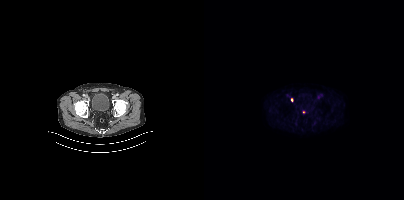
Two-panel axial: CT | PSMA PET, [18F]PSMA-1007 tracer. PET matrix 200×200, 4.1 mm in-plane voxel size. Coordinates are pixels of the whole 404×200 image, on the PET (right) panel. (showing 1 of 2 foci) Small PSMA-avid focus (2 to 4 PET voxels across) near (center x, center y): (303, 111).